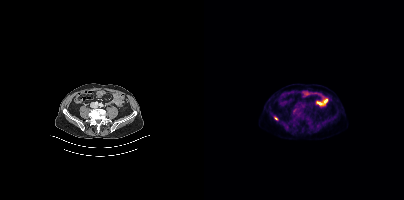
Coordinates are pixels of the whole 404×200 image, on the PET (right) panel. Small PSMA-avid foci (2 to 4 PET voxels across) near (center x, center y): (275, 118) | (293, 111).